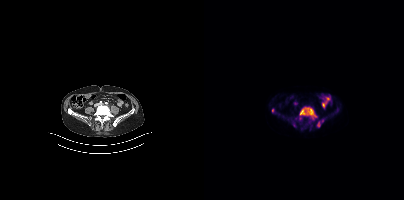
- Paired axial CT (left) and PSMA PET (right), 18F tracer
- slice 117 of 401
- PET matrix 200×200, 4.1 mm in-plane voxel size
Findings: Coordinates are pixels of the whole 404×200 image, on the PET (right) panel. (showing 5 of 6 foci) PSMA-avid tumor lesion bounding boxes (x0, y0)-(x1, y1): (300, 108)-(316, 119) | (293, 122)-(295, 126) | (317, 122)-(319, 126). Small PSMA-avid foci (2 to 4 PET voxels across) near (center x, center y): (273, 110) | (300, 117).